Paired axial CT (left) and PSMA PET (right), 18F-PSMA tracer.
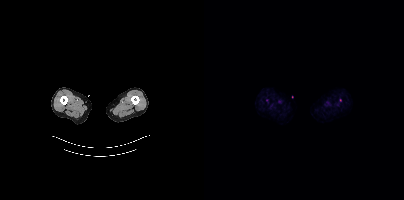
Only PSMA-avid lesion pieces thinner than 2 PET voxels on this slice (not listed).